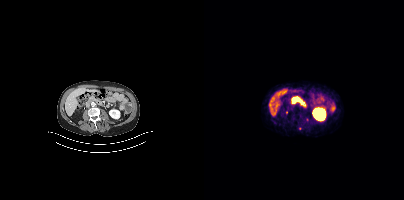
modality: PSMA PET/CT | tracer: 68Ga | view: axial | PET matrix: 200×200
Coordinates are pixels of the whole 404×200 image, on the PET (right) panel. (showing 1 of 3 foci) PSMA-avid tumor lesion bounding box (x0, y0)-(x1, y1): (292, 99)-(296, 103).